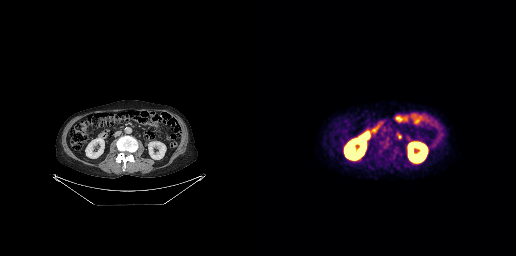
{"modality":"PSMA PET/CT","view":"axial","tracer":"18F-PSMA","image_size":[516,256],"boxes_on":"pet_panel","coord_format":"x0,y0,x1,y1","lesion_bboxes":[[397,134,401,138]]}